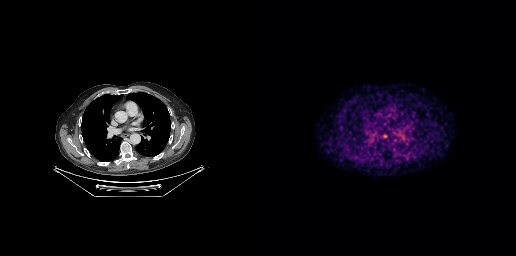
No PSMA-avid tumor lesions on this slice. Paired axial CT (left) and PSMA PET (right), 68Ga-PSMA tracer. Slice position z = -454 mm.